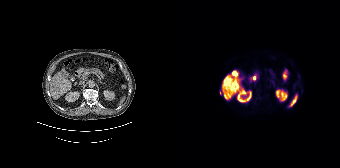
{"modality":"PSMA PET/CT","view":"axial","tracer":"18F-PSMA","image_size":[340,168],"boxes_on":"pet_panel","coord_format":"x0,y0,x1,y1","lesion_bboxes":[],"small_foci_centers":[[220,92]]}